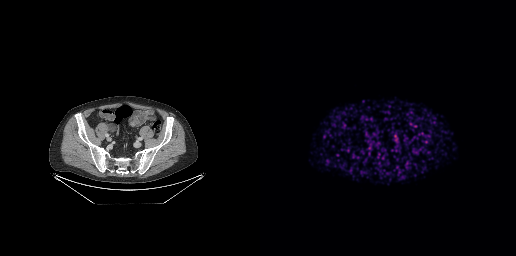
{"modality":"PSMA PET/CT","view":"axial","tracer":"68Ga-PSMA","image_size":[516,256],"boxes_on":"pet_panel","coord_format":"x0,y0,x1,y1","psma_avid_lesions":false}